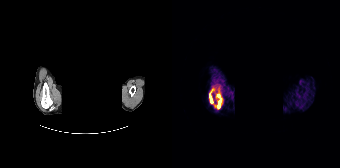
Technique: Left: CT. Right: PSMA PET, same axial level, 68Ga tracer. PET matrix 168×168, 4.1 mm in-plane voxel size.
Note: Facial anatomy redacted by setting a rectangular region of the head to black.
Findings: Coordinates are pixels of the whole 340×168 image, on the PET (right) panel. PSMA-avid tumor lesion bounding box (x0,y0,x1,y1): [209,88,222,109].